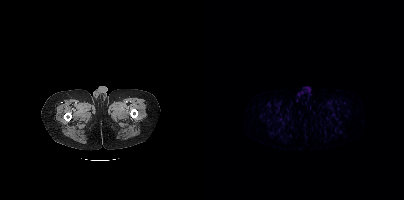
No tumor lesions annotated on this slice. Left: CT. Right: PSMA PET, same axial level, 68Ga tracer. PET matrix 200×200, 4.1 mm in-plane voxel size.